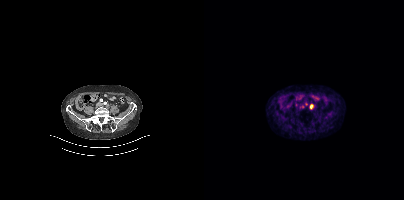
Coordinates are pixels of the whole 404×200 image, on the PET (right) panel. (showing 1 of 2 foci) Small PSMA-avid focus (2 to 4 PET voxels across) near (center x, center y): (311, 106). Left: CT. Right: PSMA PET, same axial level, [68Ga]Ga-PSMA-11 tracer. Slice position z = -926 mm.